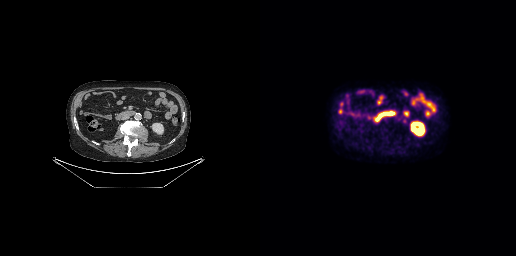
{"image_size":[516,256],"boxes_on":"pet_panel","coord_format":"x0,y0,x1,y1","lesion_bboxes":[],"small_foci_centers":[[404,121]],"modality":"PSMA PET/CT","view":"axial","tracer":"18F"}